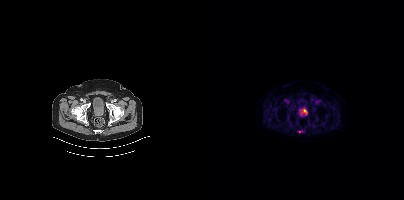
{"modality":"PSMA PET/CT","view":"axial","tracer":"18F-PSMA","image_size":[404,200],"boxes_on":"pet_panel","coord_format":"x0,y0,x1,y1","lesion_bboxes":[],"small_foci_centers":[[299,131]]}